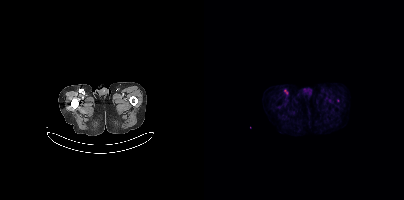
modality: PSMA PET/CT | tracer: 18F | view: axial | PET matrix: 200×200
Coordinates are pixels of the whole 404×200 image, on the PET (right) panel. PSMA-avid tumor lesion bounding box (x0,y0,x1,y1): [284,89,287,94]. Small PSMA-avid focus (2 to 4 PET voxels across) near (center x, center y): (338, 100).